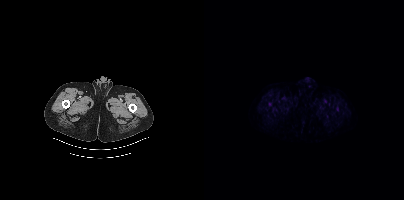
No tumor lesions annotated on this slice.